Technique: Left: CT. Right: PSMA PET, same axial level, [18F]PSMA-1007 tracer.
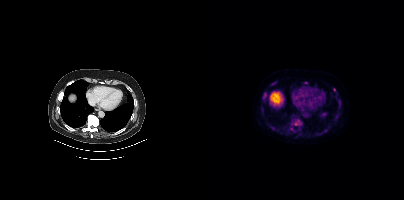
Findings: Coordinates are pixels of the whole 404×200 image, on the PET (right) panel. (showing 1 of 2 foci) Small PSMA-avid focus (2 to 4 PET voxels across) near (center x, center y): (334, 89).